modality: PSMA PET/CT | tracer: 18F | view: axial
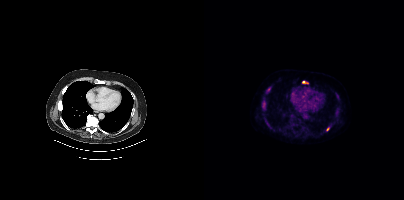
Coordinates are pixels of the whole 404×200 image, on the PET (right) panel. PSMA-avid tumor lesion bounding boxes (x0,y0,x1,y1): [262,100,265,108]; [266,87,270,93]; [302,81,308,83]. Small PSMA-avid focus (2 to 4 PET voxels across) near (center x, center y): (327, 128).